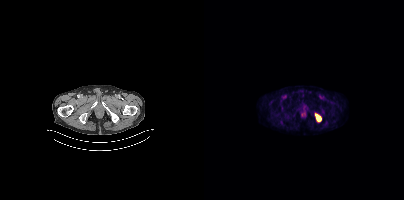
Two-panel axial: CT | PSMA PET, [18F]PSMA-1007 tracer. Slice 49 of 407.
Coordinates are pixels of the whole 404×200 image, on the PET (right) panel. PSMA-avid tumor lesion bounding boxes:
| # | x0 | y0 | x1 | y1 |
|---|---|---|---|---|
| 1 | 315 | 113 | 321 | 121 |